Technique: Left: CT. Right: PSMA PET, same axial level, [68Ga]Ga-PSMA-11 tracer. PET matrix 168×168, 4.1 mm in-plane voxel size.
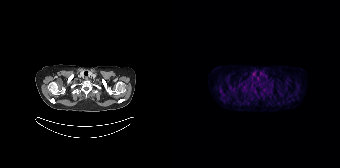
Findings: No PSMA-avid tumor lesions on this slice.